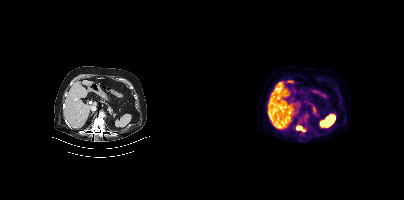
modality: PSMA PET/CT | tracer: 18F-PSMA | view: axial | PET matrix: 200×200
Coordinates are pixels of the whole 404×200 image, on the PET (right) panel. PSMA-avid tumor lesion bounding box (x1, y1, x2, y2): x1=296 y1=126 x2=302 y2=129.